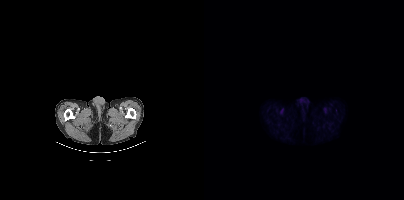
Left: CT. Right: PSMA PET, same axial level, 18F-PSMA tracer. Slice 31 of 435. This slice has no annotated PSMA-avid lesion.